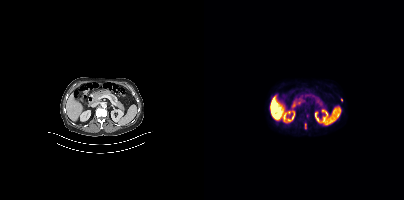
- Paired axial CT (left) and PSMA PET (right), 18F tracer
- acquired on Siemens Biograph mCT Flow 20
- slice position z = -1250 mm
Findings: Coordinates are pixels of the whole 404×200 image, on the PET (right) panel. PSMA-avid tumor lesion bounding box (x1, y1, x2, y2): x1=305 y1=123 x2=306 y2=128. Small PSMA-avid focus (2 to 4 PET voxels across) near (center x, center y): (341, 100).